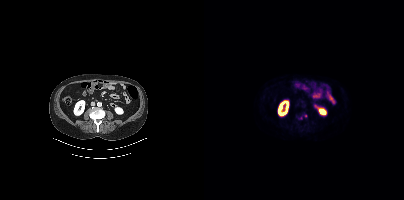
Technique: Left: CT. Right: PSMA PET, same axial level, 18F tracer. slice position z = -1230 mm.
Findings: Only PSMA-avid lesion pieces thinner than 2 PET voxels on this slice (not listed).